Two-panel axial: CT | PSMA PET, 18F-PSMA tracer. PET matrix 200×200, 4.1 mm in-plane voxel size.
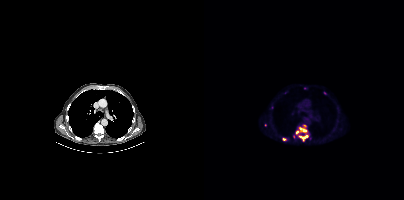
Coordinates are pixels of the whole 404×200 image, on the PET (right) panel. (showing 5 of 8 foci) PSMA-avid tumor lesion bounding boxes (x1, y1, x2, y2): x1=299 y1=125 x2=306 y2=132; x1=300 y1=135 x2=307 y2=140. Small PSMA-avid foci (2 to 4 PET voxels across) near (center x, center y): (284, 139); (325, 93); (297, 132).